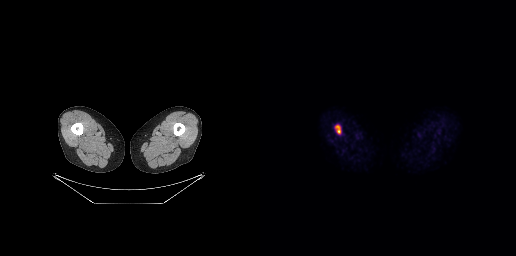
{"modality":"PSMA PET/CT","view":"axial","tracer":"18F-PSMA","image_size":[516,256],"boxes_on":"pet_panel","coord_format":"x0,y0,x1,y1","lesion_bboxes":[[335,125,340,133]]}